- Left: CT. Right: PSMA PET, same axial level, 18F tracer
- slice position z = -418 mm
- PET matrix 200×200, 4.1 mm in-plane voxel size
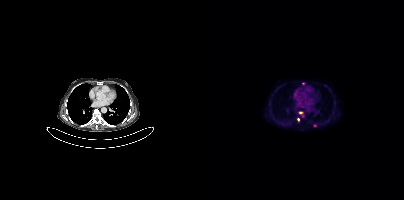
Findings: Coordinates are pixels of the whole 404×200 image, on the PET (right) panel. Small PSMA-avid foci (2 to 4 PET voxels across) near (center x, center y): (314, 125) / (300, 112) / (303, 83) / (298, 119).